Technique: Two-panel axial: CT | PSMA PET, 18F tracer. PET matrix 200×200, 4.1 mm in-plane voxel size.
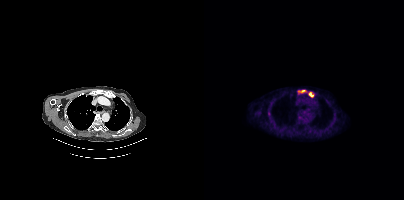
Findings: Coordinates are pixels of the whole 404×200 image, on the PET (right) panel. (showing 2 of 3 foci) PSMA-avid tumor lesion bounding boxes (x0, y0)-(x1, y1): (308, 92)-(313, 97) | (298, 90)-(306, 92).